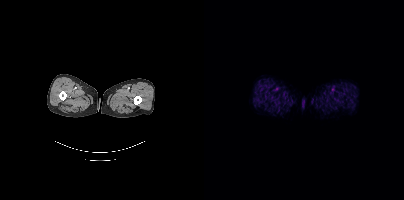
{"modality":"PSMA PET/CT","view":"axial","tracer":"18F","image_size":[404,200],"boxes_on":"pet_panel","coord_format":"x0,y0,x1,y1","psma_avid_lesions":false}